modality: PSMA PET/CT | tracer: 18F | view: axial | PET matrix: 200×200
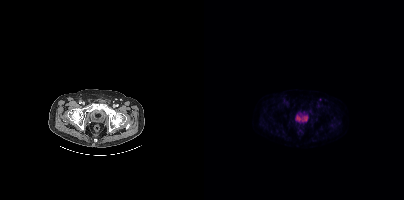
Coordinates are pixels of the whole 404×200 image, on the PET (right) panel. Small PSMA-avid focus (2 to 4 PET voxels across) near (center x, center y): (320, 99).